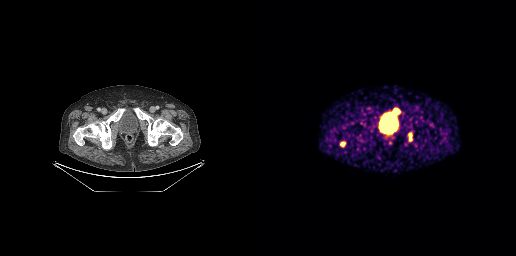
Left: CT. Right: PSMA PET, same axial level, 68Ga-PSMA tracer. Coordinates are pixels of the whole 516×256 image, on the PET (right) panel. PSMA-avid tumor lesion bounding boxes (x0,y0,x1,y1): [394,109,399,113]; [409,133,411,140]; [341,142,345,145].